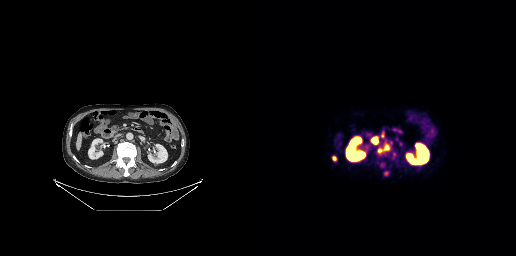
{"image_size":[516,256],"boxes_on":"pet_panel","coord_format":"x0,y0,x1,y1","lesion_bboxes":[[372,138,377,143],[332,156,336,161],[379,150,383,153],[382,135,385,139]],"small_foci_centers":[[387,147]],"modality":"PSMA PET/CT","view":"axial","tracer":"68Ga"}